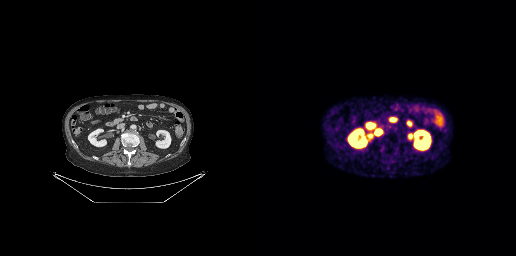
Paired axial CT (left) and PSMA PET (right), [68Ga]Ga-PSMA-11 tracer. Slice position z = -589 mm. PET matrix 256×256, 2.7 mm in-plane voxel size.
Coordinates are pixels of the whole 516×256 image, on the PET (right) panel. PSMA-avid tumor lesion bounding boxes:
| # | x0 | y0 | x1 | y1 |
|---|---|---|---|---|
| 1 | 376 | 130 | 380 | 134 |